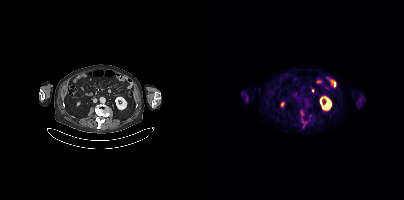
Coordinates are pixels of the whole 404×200 image, on the PET (right) panel. PSMA-avid tumor lesion bounding boxes (x0, y0)-(x1, y1): (302, 119)-(307, 127); (301, 110)-(303, 115). Paired axial CT (left) and PSMA PET (right), [18F]PSMA-1007 tracer. Acquired on Siemens Biograph mCT Flow 20. PET matrix 200×200, 4.1 mm in-plane voxel size.